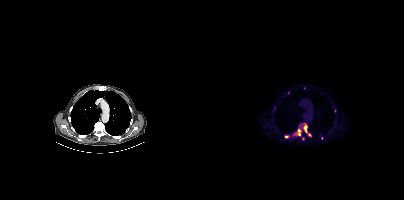
Two-panel axial: CT | PSMA PET, 18F tracer. Acquired on Siemens Biograph mCT Flow 20. Slice position z = 69 mm. Coordinates are pixels of the whole 404×200 image, on the PET (right) panel. (showing 5 of 10 foci) PSMA-avid tumor lesion bounding boxes (x0,y0,x1,y1): [303,123,307,132], [284,135,288,138], [307,133,311,136]. Small PSMA-avid foci (2 to 4 PET voxels across) near (center x, center y): (296, 133), (298, 130).